Technique: Left: CT. Right: PSMA PET, same axial level, 18F-PSMA tracer. acquired on Siemens Biograph mCT Flow 20. slice position z = -1337 mm. PET matrix 200×200, 4.1 mm in-plane voxel size.
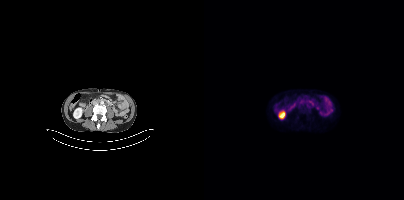
Findings: Coordinates are pixels of the whole 404×200 image, on the PET (right) panel. Small PSMA-avid foci (2 to 4 PET voxels across) near (center x, center y): (301, 101) | (307, 106).